Two-panel axial: CT | PSMA PET, 18F tracer. Acquired on GE Discovery 690. Slice position z = -553 mm.
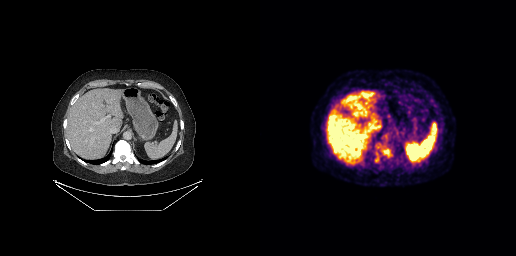
Coordinates are pixels of the whole 516×256 image, on the PET (right) panel. (showing 1 of 2 foci) Small PSMA-avid focus (2 to 4 PET voxels across) near (center x, center y): (375, 160).